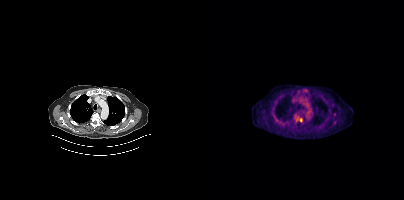
Two-panel axial: CT | PSMA PET, [18F]PSMA-1007 tracer. Only PSMA-avid lesion pieces thinner than 2 PET voxels on this slice (not listed).